Left: CT. Right: PSMA PET, same axial level, [18F]PSMA-1007 tracer. PET matrix 200×200, 4.1 mm in-plane voxel size.
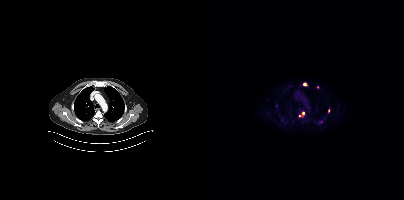
Coordinates are pixels of the whole 404×200 image, on the PET (right) panel. PSMA-avid tumor lesion bounding boxes (x0, y0)-(x1, y1): (303, 82)-(307, 86) / (299, 112)-(304, 116). Small PSMA-avid foci (2 to 4 PET voxels across) near (center x, center y): (328, 110) / (317, 87) / (276, 105).